Technique: Paired axial CT (left) and PSMA PET (right), 18F-PSMA tracer.
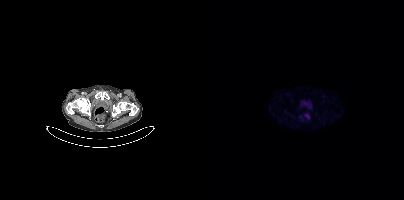
Findings: No tumor lesions annotated on this slice.